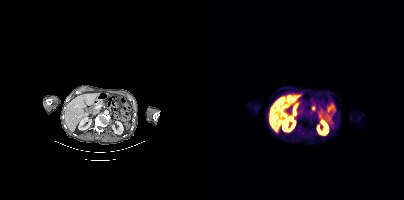
Two-panel axial: CT | PSMA PET, 18F tracer. Acquired on Siemens Biograph mCT Flow 20. Slice position z = -1190 mm. No tumor lesions annotated on this slice.